Paired axial CT (left) and PSMA PET (right), 18F-PSMA tracer. PET matrix 256×256, 2.7 mm in-plane voxel size.
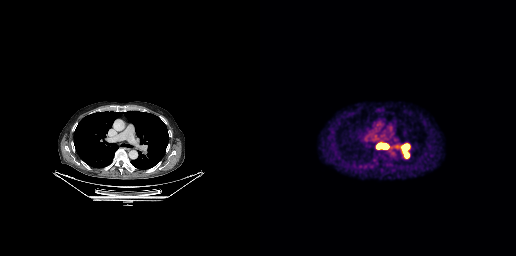
Coordinates are pixels of the whole 516×256 image, on the PET (right) panel. PSMA-avid tumor lesion bounding boxes (x0, y0)-(x1, y1): (400, 143)-(410, 158) / (376, 142)-(389, 149). Small PSMA-avid focus (2 to 4 PET voxels across) near (center x, center y): (396, 146).